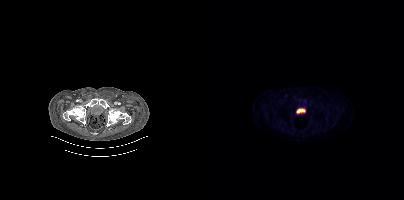
Only PSMA-avid lesion pieces thinner than 2 PET voxels on this slice (not listed).